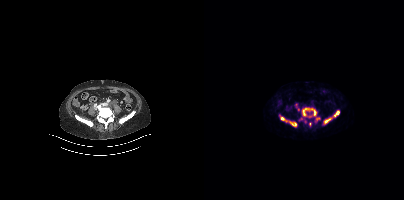
Coordinates are pixels of the whole 404×200 image, on the PET (right) panel. PSMA-avid tumor lesion bounding boxes (partial; 1 more focus not listed):
| # | x0 | y0 | x1 | y1 |
|---|---|---|---|---|
| 1 | 302 | 107 | 317 | 119 |
| 2 | 279 | 114 | 297 | 127 |
| 3 | 323 | 110 | 339 | 124 |
Small PSMA-avid foci (2 to 4 PET voxels across) near (center x, center y): (310, 124); (304, 121); (301, 118).
Left: CT. Right: PSMA PET, same axial level, 68Ga tracer. Acquired on Siemens Biograph mCT Flow 20. PET matrix 200×200, 4.1 mm in-plane voxel size.